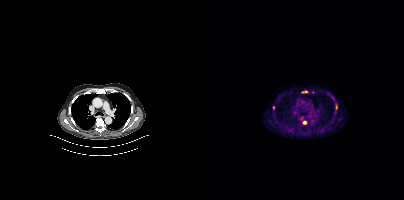
Coordinates are pixels of the whole 404×200 image, on the PET (right) panel. (showing 3 of 4 foci) PSMA-avid tumor lesion bounding box (x1, y1, x2, y2): x1=302 y1=91 x2=306 y2=92. Small PSMA-avid foci (2 to 4 PET voxels across) near (center x, center y): (304, 122); (273, 107).